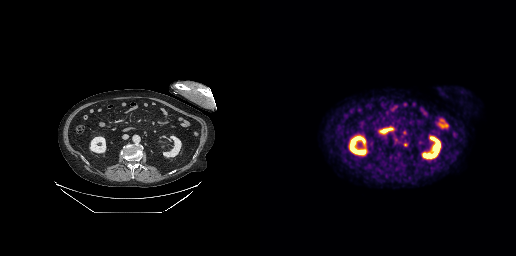
modality: PSMA PET/CT | tracer: 18F | view: axial
Coordinates are pixels of the whole 516×256 image, on the PET (right) panel. Small PSMA-avid focus (2 to 4 PET voxels across) near (center x, center y): (405, 144).